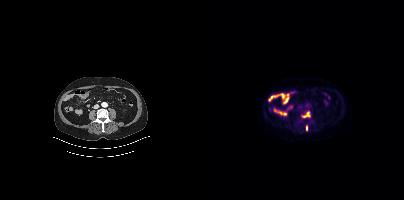
Coordinates are pixels of the whole 404×200 image, on the PET (right) panel. PSMA-avid tumor lesion bounding box (x0,y0,x1,y1): [303,112,309,117]. Small PSMA-avid focus (2 to 4 PET voxels across) near (center x, center y): (306, 128).
modality: PSMA PET/CT | tracer: [18F]PSMA-1007 | view: axial | PET matrix: 200×200